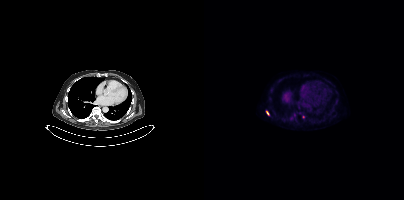
Findings: Coordinates are pixels of the whole 404×200 image, on the PET (right) panel. Small PSMA-avid focus (2 to 4 PET voxels across) near (center x, center y): (267, 113).
Technique: Two-panel axial: CT | PSMA PET, [18F]PSMA-1007 tracer.